- Left: CT. Right: PSMA PET, same axial level, 18F-PSMA tracer
- slice 166 of 442
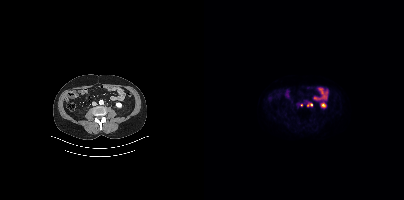
Findings: Coordinates are pixels of the whole 404×200 image, on the PET (right) panel. PSMA-avid tumor lesion bounding box (x0, y0)-(x1, y1): (307, 103)-(312, 106). Small PSMA-avid focus (2 to 4 PET voxels across) near (center x, center y): (301, 105).